- Two-panel axial: CT | PSMA PET, [68Ga]Ga-PSMA-11 tracer
- acquired on Siemens Biograph 64-4R TruePoint
- slice position z = -84 mm
- privacy masking over the head, with the pixels inside a rectangle set to black
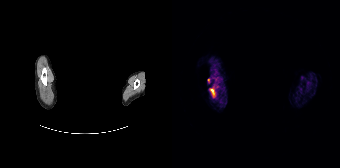
Findings: Coordinates are pixels of the whole 340×168 image, on the PET (right) panel. PSMA-avid tumor lesion bounding box (x1, y1, x2, y2): x1=210 y1=89 x2=214 y2=95. Small PSMA-avid focus (2 to 4 PET voxels across) near (center x, center y): (208, 80).